Technique: Paired axial CT (left) and PSMA PET (right), 68Ga tracer. acquired on Siemens Biograph mCT Flow 20. PET matrix 200×200, 4.1 mm in-plane voxel size.
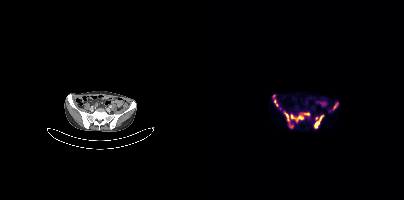
Findings: Coordinates are pixels of the whole 404×200 image, on the PET (right) panel. (showing 9 of 10 foci) PSMA-avid tumor lesion bounding boxes (x1, y1, x2, y2): x1=314 y1=116 x2=322 y2=127; x1=295 y1=115 x2=303 y2=120; x1=274 y1=99 x2=278 y2=106; x1=285 y1=113 x2=288 y2=120; x1=304 y1=113 x2=309 y2=115; x1=334 y1=104 x2=336 y2=108. Small PSMA-avid foci (2 to 4 PET voxels across) near (center x, center y): (290, 124); (292, 116); (274, 96).